Technique: Paired axial CT (left) and PSMA PET (right), [18F]PSMA-1007 tracer. acquired on Siemens Biograph mCT Flow 20.
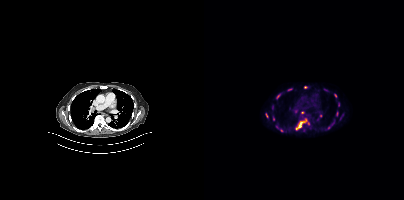
Findings: Coordinates are pixels of the whole 404×200 image, on the PET (right) panel. (showing 15 of 18 foci) PSMA-avid tumor lesion bounding boxes (x0, y0)-(x1, y1): (295, 119)-(306, 130); (276, 94)-(280, 99); (336, 112)-(338, 116); (266, 113)-(268, 117). Small PSMA-avid foci (2 to 4 PET voxels across) near (center x, center y): (289, 89); (335, 95); (333, 122); (273, 119); (281, 130); (305, 87); (338, 104); (295, 111); (302, 112); (328, 127); (272, 107).